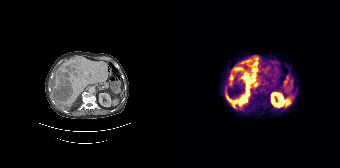
{"modality":"PSMA PET/CT","view":"axial","tracer":"68Ga-PSMA","image_size":[340,168],"boxes_on":"pet_panel","coord_format":"x0,y0,x1,y1","lesion_bboxes":[[226,55,258,108],[229,74,233,86],[233,67,240,72],[225,87,227,93]]}